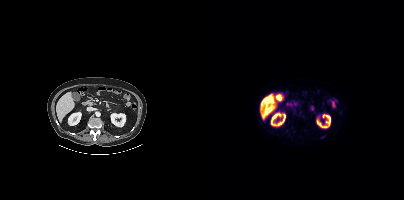
Technique: Two-panel axial: CT | PSMA PET, 18F tracer. slice position z = -744 mm. PET matrix 200×200, 4.1 mm in-plane voxel size.
Findings: Coordinates are pixels of the whole 404×200 image, on the PET (right) panel. Small PSMA-avid focus (2 to 4 PET voxels across) near (center x, center y): (324, 136).